Technique: Two-panel axial: CT | PSMA PET, 18F tracer.
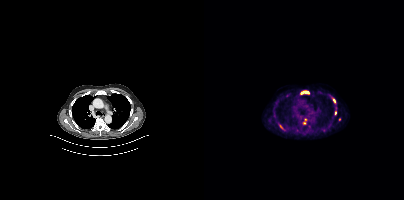
Findings: Coordinates are pixels of the whole 404×200 image, on the PET (right) panel. PSMA-avid tumor lesion bounding boxes (x1, y1, x2, y2): x1=300 y1=91 x2=309 y2=94; x1=333 y1=98 x2=335 y2=102; x1=279 y1=125 x2=283 y2=129. Small PSMA-avid foci (2 to 4 PET voxels across) near (center x, center y): (304, 123); (335, 112); (305, 119); (339, 119).